Two-panel axial: CT | PSMA PET, [68Ga]Ga-PSMA-11 tracer. Acquired on Siemens Biograph mCT Flow 20. Slice 140 of 444. PET matrix 200×200, 4.1 mm in-plane voxel size.
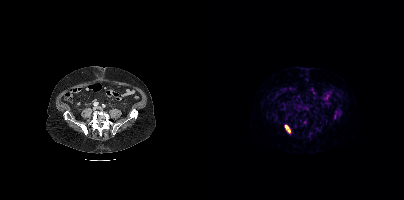
Coordinates are pixels of the whole 404×200 image, on the PET (right) panel. PSMA-avid tumor lesion bounding boxes:
| # | x0 | y0 | x1 | y1 |
|---|---|---|---|---|
| 1 | 285 | 125 | 290 | 132 |